modality: PSMA PET/CT | tracer: 18F-PSMA | view: axial | PET matrix: 200×200
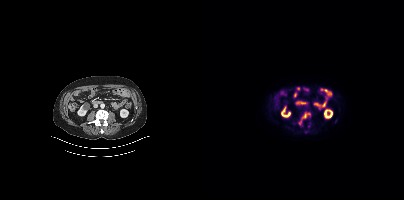
Coordinates are pixels of the whole 404×200 image, on the PET (right) panel. (showing 3 of 5 foci) PSMA-avid tumor lesion bounding boxes (x1, y1, x2, y2): x1=299 y1=112 x2=310 y2=124 / x1=307 y1=123 x2=311 y2=128. Small PSMA-avid focus (2 to 4 PET voxels across) near (center x, center y): (306, 131).